- Left: CT. Right: PSMA PET, same axial level, 68Ga tracer
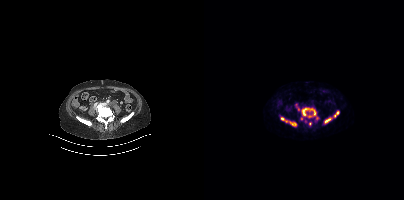
Findings: Coordinates are pixels of the whole 404×200 image, on the PET (right) panel. PSMA-avid tumor lesion bounding boxes (x0, y0)-(x1, y1): (301, 107)-(318, 120) / (280, 116)-(296, 126) / (324, 117)-(332, 123) / (334, 111)-(339, 117). Small PSMA-avid foci (2 to 4 PET voxels across) near (center x, center y): (310, 123) / (298, 109) / (304, 121).